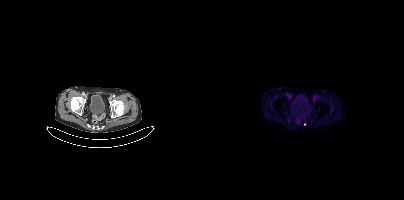
Findings: Coordinates are pixels of the whole 404×200 image, on the PET (right) panel. Small PSMA-avid focus (2 to 4 PET voxels across) near (center x, center y): (304, 124).
- Two-panel axial: CT | PSMA PET, 18F-PSMA tracer
- slice 74 of 397